Technique: Paired axial CT (left) and PSMA PET (right), 18F tracer. acquired on Siemens Biograph mCT Flow 20. slice 70 of 377.
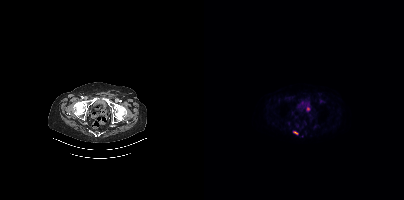
Findings: Coordinates are pixels of the whole 404×200 image, on the PET (right) panel. (showing 2 of 3 foci) PSMA-avid tumor lesion bounding box (x0,y0,x1,y1): [293,131,298,134]. Small PSMA-avid focus (2 to 4 PET voxels across) near (center x, center y): (308, 108).